modality: PSMA PET/CT | tracer: [68Ga]Ga-PSMA-11 | view: axial | PET matrix: 168×168
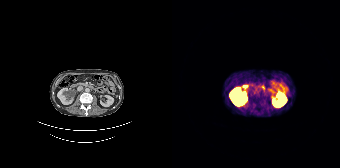
No PSMA-avid tumor lesions on this slice.